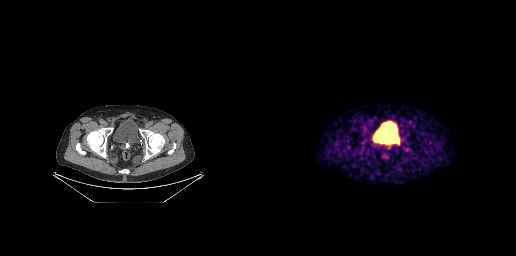
Coordinates are pixels of the whole 516×256 image, on the PET (right) panel. PSMA-avid tumor lesion bounding box (x1, y1, x2, y2): x1=397 y1=140 x2=399 y2=144.